modality: PSMA PET/CT | tracer: 18F-PSMA | view: axial
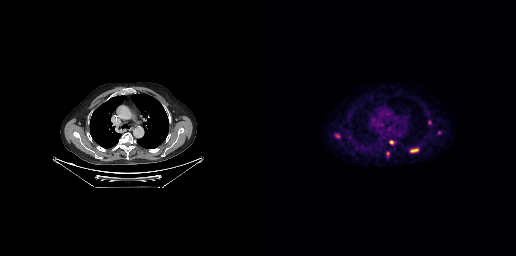
Coordinates are pixels of the whole 516×256 image, on the PET (right) panel. PSMA-avid tumor lesion bounding boxes (x0, y0)-(x1, y1): (410, 148)-(418, 152) / (386, 151)-(389, 156) / (335, 134)-(339, 138) / (389, 140)-(393, 144). Small PSMA-avid foci (2 to 4 PET voxels across) near (center x, center y): (439, 132) / (429, 122).